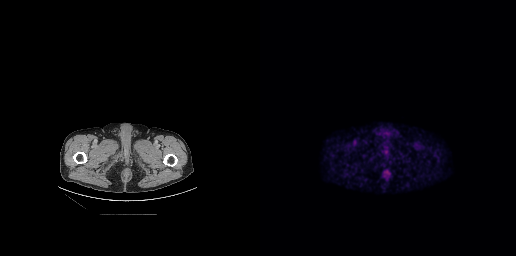
- Left: CT. Right: PSMA PET, same axial level, [18F]PSMA-1007 tracer
- acquired on GE Discovery 690
Findings: No tumor lesions annotated on this slice.